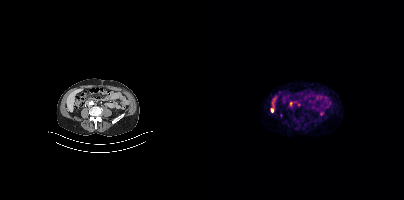
Coordinates are pixels of the whole 404×200 image, on the PET (right) panel. PSMA-avid tumor lesion bounding box (x0,y0,x1,y1): [290,102,292,106]. Small PSMA-avid focus (2 to 4 PET voxels across) near (center x, center y): (271, 110). Left: CT. Right: PSMA PET, same axial level, [68Ga]Ga-PSMA-11 tracer. Slice 130 of 373. PET matrix 200×200, 4.1 mm in-plane voxel size.